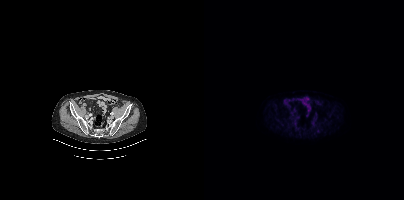
modality: PSMA PET/CT | tracer: 18F | view: axial | PET matrix: 200×200
No tumor lesions annotated on this slice.